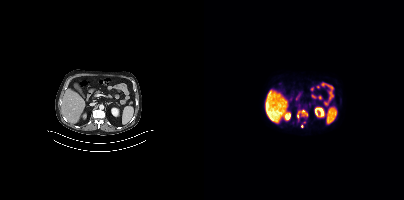
Coordinates are pixels of the whole 404×200 image, on the PET (right) panel. (showing 2 of 3 foci) PSMA-avid tumor lesion bounding box (x0, y0)-(x1, y1): (297, 110)-(307, 118). Small PSMA-avid focus (2 to 4 PET voxels across) near (center x, center y): (302, 126). Left: CT. Right: PSMA PET, same axial level, 18F-PSMA tracer. Slice 201 of 395. PET matrix 200×200, 4.1 mm in-plane voxel size.